Technique: Paired axial CT (left) and PSMA PET (right), 68Ga tracer.
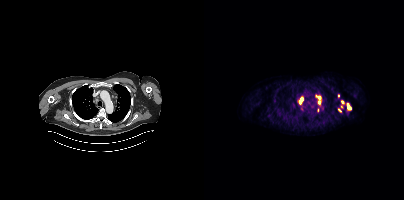
Findings: Coordinates are pixels of the whole 404×200 image, on the PET (right) panel. (showing 9 of 10 foci) PSMA-avid tumor lesion bounding boxes (x1, y1, x2, y2): x1=299 y1=98 x2=302 y2=103 | x1=316 y1=95 x2=320 y2=99 | x1=348 y1=105 x2=350 y2=109 | x1=338 y1=108 x2=341 y2=112. Small PSMA-avid foci (2 to 4 PET voxels across) near (center x, center y): (319, 102) | (338, 95) | (342, 102) | (317, 110) | (341, 106).